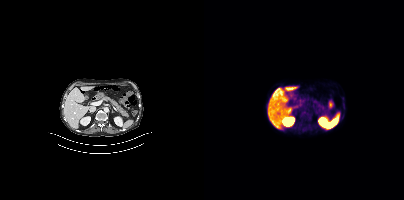
- Left: CT. Right: PSMA PET, same axial level, [18F]PSMA-1007 tracer
- acquired on Siemens Biograph mCT Flow 20
- slice 196 of 401
- PET matrix 200×200, 4.1 mm in-plane voxel size
Findings: Coordinates are pixels of the whole 404×200 image, on the PET (right) panel. PSMA-avid tumor lesion bounding box (x1, y1, x2, y2): x1=306 y1=117 x2=310 y2=121.